- Left: CT. Right: PSMA PET, same axial level, [18F]PSMA-1007 tracer
- acquired on Siemens Biograph mCT Flow 20
- slice position z = -1042 mm
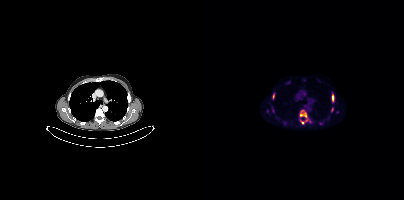
Findings: Coordinates are pixels of the whole 404×200 image, on the PET (right) panel. (showing 7 of 8 foci) PSMA-avid tumor lesion bounding boxes (x0, y0)-(x1, y1): (299, 109)-(311, 124) | (331, 92)-(334, 102) | (272, 93)-(274, 99) | (331, 107)-(333, 112). Small PSMA-avid foci (2 to 4 PET voxels across) near (center x, center y): (288, 82) | (267, 110) | (272, 110).